Two-panel axial: CT | PSMA PET, 18F-PSMA tracer. Acquired on Siemens Biograph mCT Flow 20. PET matrix 200×200, 4.1 mm in-plane voxel size. A rectangle over the head was blacked out to remove identifiable facial features.
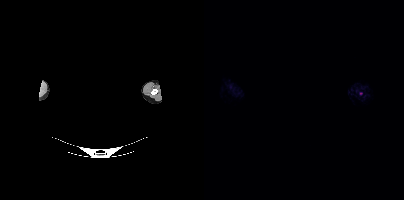
Only PSMA-avid lesion pieces thinner than 2 PET voxels on this slice (not listed).